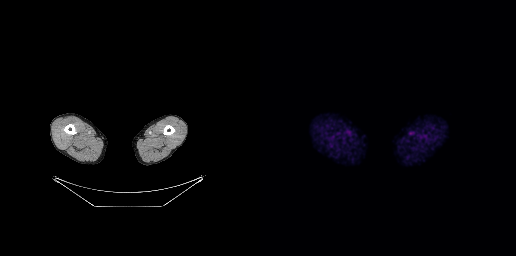
Findings: Negative for PSMA-avid disease on this slice.
Technique: Left: CT. Right: PSMA PET, same axial level, 18F-PSMA tracer.